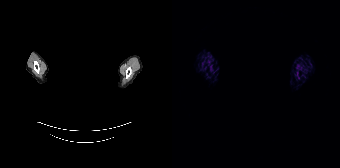
{"modality":"PSMA PET/CT","view":"axial","tracer":"[68Ga]Ga-PSMA-11","image_size":[340,168],"boxes_on":"pet_panel","coord_format":"x0,y0,x1,y1","psma_avid_lesions":false,"redaction":"face masked with black rectangle"}